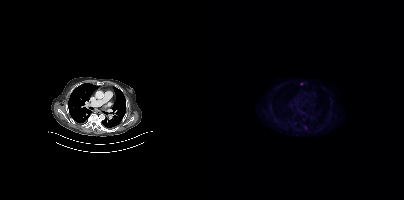
- Paired axial CT (left) and PSMA PET (right), [18F]PSMA-1007 tracer
- PET matrix 200×200, 4.1 mm in-plane voxel size
Findings: Coordinates are pixels of the whole 404×200 image, on the PET (right) panel. Small PSMA-avid foci (2 to 4 PET voxels across) near (center x, center y): (301, 83) | (305, 127).